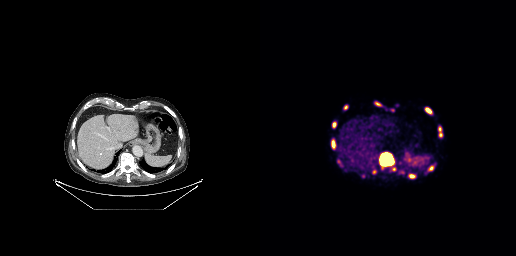
{"image_size":[516,256],"boxes_on":"pet_panel","coord_format":"x0,y0,x1,y1","partial":true,"lesion_bboxes":[[380,153,393,169],[331,140,335,148],[374,101,381,106],[425,108,431,113],[332,122,336,127],[439,128,441,136],[337,160,341,165],[410,174,414,177]],"small_foci_centers":[[393,168],[430,168],[345,107],[392,110],[402,172],[373,171]],"modality":"PSMA PET/CT","view":"axial","tracer":"68Ga-PSMA"}